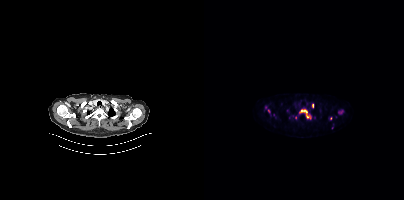
Coordinates are pixels of the whole 404×200 image, on the PET (right) panel. (showing 2 of 3 foci) PSMA-avid tumor lesion bounding box (x0, y0)-(x1, y1): (300, 109)-(310, 118). Small PSMA-avid focus (2 to 4 PET voxels across) near (center x, center y): (269, 110).